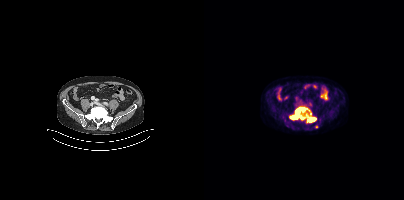
Coordinates are pixels of the whole 404×200 image, on the PET (right) panel. PSMA-avid tumor lesion bounding box (x0,y0,x1,y1): [290,107,316,123]. Small PSMA-avid foci (2 to 4 PET voxels across) near (center x, center y): (316, 126), (310, 113). Two-panel axial: CT | PSMA PET, 18F-PSMA tracer. Slice 130 of 429.